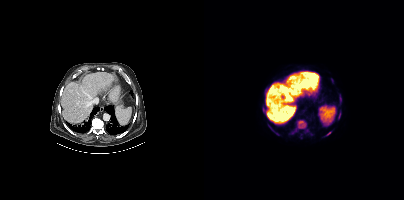
Technique: Paired axial CT (left) and PSMA PET (right), [18F]PSMA-1007 tracer. acquired on Siemens Biograph mCT Flow 20. slice position z = -1289 mm. PET matrix 200×200, 4.1 mm in-plane voxel size.
Findings: Coordinates are pixels of the whole 404×200 image, on the PET (right) panel. PSMA-avid tumor lesion bounding boxes (x0, y0)-(x1, y1): (292, 120)-(306, 133); (338, 112)-(340, 118); (340, 95)-(341, 101); (326, 132)-(330, 135). Small PSMA-avid foci (2 to 4 PET voxels across) near (center x, center y): (307, 130); (277, 133).